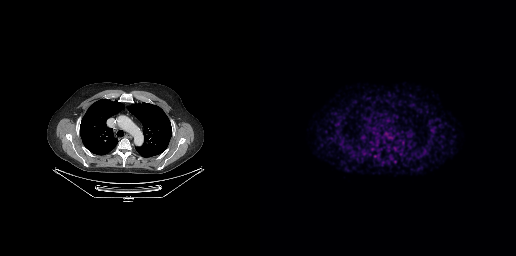
{"modality":"PSMA PET/CT","view":"axial","tracer":"68Ga-PSMA","image_size":[516,256],"boxes_on":"pet_panel","coord_format":"x0,y0,x1,y1","psma_avid_lesions":false}